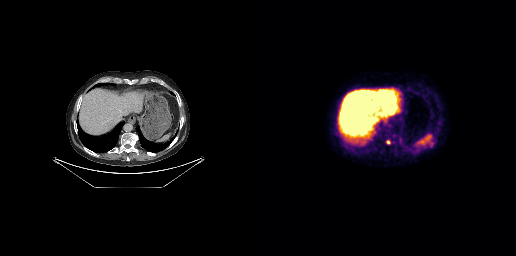
Findings: Coordinates are pixels of the whole 516×256 image, on the PET (right) panel. PSMA-avid tumor lesion bounding boxes (x1, y1, x2, y2): x1=421 y1=142 x2=432 y2=147 / x1=352 y1=107 x2=356 y2=111 / x1=386 y1=140 x2=390 y2=144. Small PSMA-avid foci (2 to 4 PET voxels across) near (center x, center y): (382, 103) / (380, 91) / (362, 109) / (371, 94).
- Two-panel axial: CT | PSMA PET, 18F-PSMA tracer